- de-identified by setting a box covering the face to black before release
- Two-panel axial: CT | PSMA PET, 68Ga tracer
- slice 152 of 165
- PET matrix 168×168, 4.1 mm in-plane voxel size
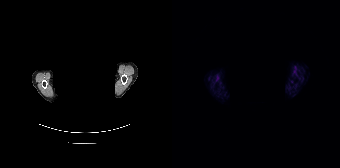
Findings: No tumor lesions annotated on this slice.